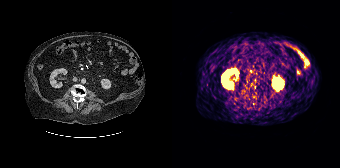
Findings: No PSMA-avid tumor lesions on this slice.
Technique: Paired axial CT (left) and PSMA PET (right), 68Ga-PSMA tracer. acquired on Siemens Biograph 64-4R TruePoint.